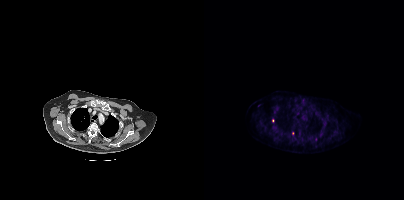
Technique: Left: CT. Right: PSMA PET, same axial level, 18F tracer. acquired on Siemens Biograph mCT Flow 20. slice 334 of 431. PET matrix 200×200, 4.1 mm in-plane voxel size.
Findings: Only PSMA-avid lesion pieces thinner than 2 PET voxels on this slice (not listed).